- Left: CT. Right: PSMA PET, same axial level, 18F-PSMA tracer
- acquired on Siemens Biograph mCT Flow 20
- slice 27 of 413
- PET matrix 200×200, 4.1 mm in-plane voxel size
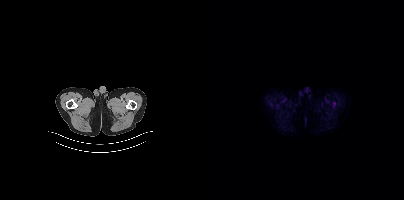
Findings: Negative for PSMA-avid disease on this slice.